Paired axial CT (left) and PSMA PET (right), 18F tracer. Slice 162 of 263.
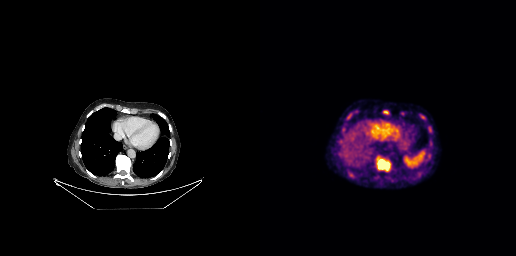
Coordinates are pixels of the whole 516×256 image, on the PET (right) panel. PSMA-avid tumor lesion bounding boxes (x1, y1, x2, y2): x1=377 y1=159 x2=390 y2=170 / x1=346 y1=113 x2=352 y2=119 / x1=428 y1=126 x2=432 y2=132 / x1=383 y1=110 x2=388 y2=114. Small PSMA-avid focus (2 to 4 PET voxels across) near (center x, center y): (355, 111).